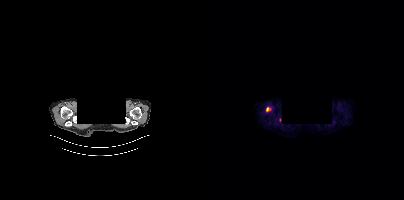
{"modality":"PSMA PET/CT","view":"axial","tracer":"18F-PSMA","image_size":[404,200],"boxes_on":"pet_panel","coord_format":"x0,y0,x1,y1","partial":true,"lesion_bboxes":[],"small_foci_centers":[[267,109]],"deidentification":"face masked with black rectangle"}